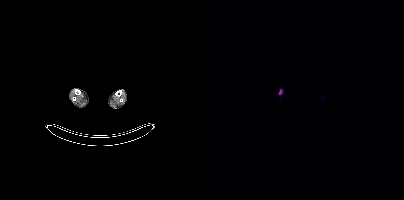
Coordinates are pixels of the whole 404×200 image, on the PET (right) panel. Small PSMA-avid focus (2 to 4 PET voxels across) near (center x, center y): (280, 91). Left: CT. Right: PSMA PET, same axial level, [18F]PSMA-1007 tracer. Acquired on Siemens Biograph mCT Flow 20. Slice position z = -1739 mm.